Technique: Two-panel axial: CT | PSMA PET, 18F tracer. PET matrix 200×200, 4.1 mm in-plane voxel size.
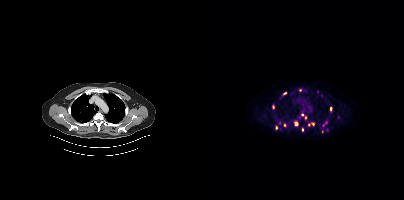
Findings: Coordinates are pixels of the whole 404×200 image, on the PET (right) panel. (showing 9 of 12 foci) PSMA-avid tumor lesion bounding boxes (x0, y0)-(x1, y1): (294, 121)-(298, 125) | (330, 107)-(332, 111). Small PSMA-avid foci (2 to 4 PET voxels across) near (center x, center y): (302, 129) | (302, 114) | (305, 117) | (285, 93) | (276, 127) | (273, 107) | (308, 124).